- Paired axial CT (left) and PSMA PET (right), 68Ga tracer
- slice position z = -738 mm
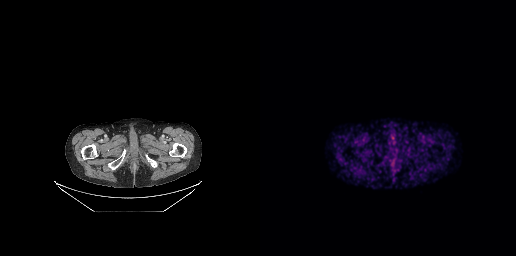
Findings: This slice has no annotated PSMA-avid lesion.